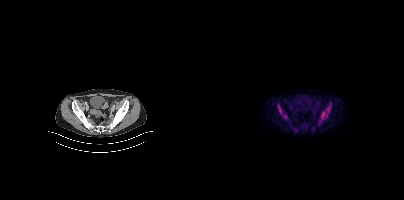
Coordinates are pixels of the whole 404×200 image, on the PET (right) panel. PSMA-avid tumor lesion bounding boxes (partial; 1 more focus not listed):
| # | x0 | y0 | x1 | y1 |
|---|---|---|---|---|
| 1 | 279 | 109 | 286 | 119 |
| 2 | 321 | 112 | 324 | 119 |
Small PSMA-avid focus (2 to 4 PET voxels across) near (center x, center y): (328, 109).
Paired axial CT (left) and PSMA PET (right), 18F-PSMA tracer. Acquired on Siemens Biograph mCT Flow 20. PET matrix 200×200, 4.1 mm in-plane voxel size.